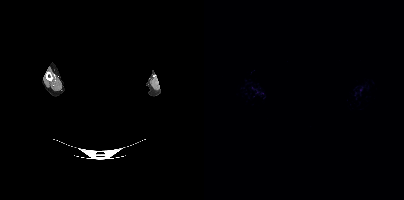
Technique: Two-panel axial: CT | PSMA PET, 18F-PSMA tracer. acquired on Siemens Biograph mCT Flow 20. slice 377 of 377. PET matrix 200×200, 4.1 mm in-plane voxel size.
Note: Head region blanked for anonymization (face removed).
Findings: No tumor lesions annotated on this slice.